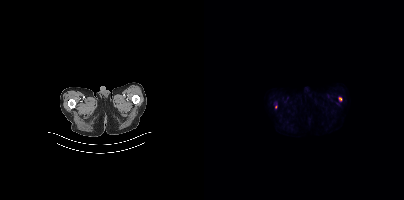
{"modality":"PSMA PET/CT","view":"axial","tracer":"[18F]PSMA-1007","image_size":[404,200],"boxes_on":"pet_panel","coord_format":"x0,y0,x1,y1","lesion_bboxes":[],"small_foci_centers":[[340,98],[275,107]]}